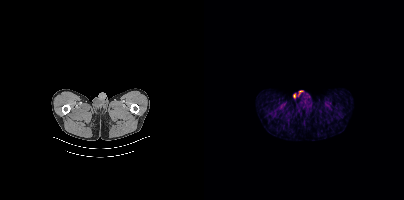
This slice has no annotated PSMA-avid lesion.